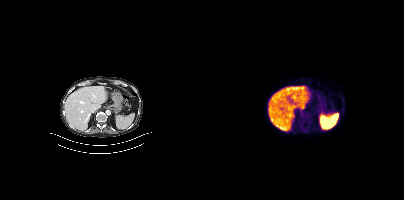
{"modality":"PSMA PET/CT","view":"axial","tracer":"18F-PSMA","image_size":[404,200],"boxes_on":"pet_panel","coord_format":"x0,y0,x1,y1","psma_avid_lesions":false}